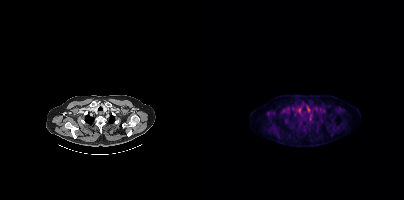
- Left: CT. Right: PSMA PET, same axial level, 18F-PSMA tracer
- slice 350 of 415
Findings: Coordinates are pixels of the whole 404×200 image, on the PET (right) panel. Small PSMA-avid focus (2 to 4 PET voxels across) near (center x, center y): (310, 119).